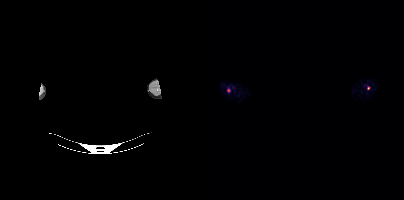
Facial anatomy redacted by setting a rectangular region of the head to black. Two-panel axial: CT | PSMA PET, 18F tracer. Acquired on Siemens Biograph mCT Flow 20. Coordinates are pixels of the whole 404×200 image, on the PET (right) panel. Small PSMA-avid foci (2 to 4 PET voxels across) near (center x, center y): (228, 90) | (368, 88).